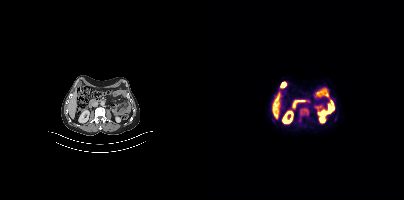
Technique: Two-panel axial: CT | PSMA PET, 18F-PSMA tracer. slice position z = -534 mm. PET matrix 200×200, 4.1 mm in-plane voxel size.
Findings: Coordinates are pixels of the whole 404×200 image, on the PET (right) panel. PSMA-avid tumor lesion bounding box (x0,y0,x1,y1): [301,108,308,114].